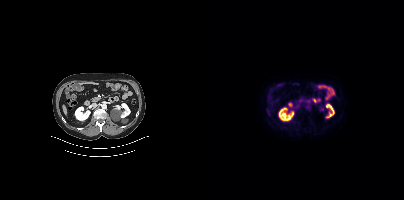
{"image_size":[404,200],"boxes_on":"pet_panel","coord_format":"x0,y0,x1,y1","psma_avid_lesions":false,"modality":"PSMA PET/CT","view":"axial","tracer":"18F-PSMA"}